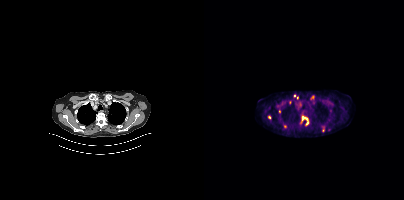
modality: PSMA PET/CT | tracer: [18F]PSMA-1007 | view: axial
Coordinates are pixels of the whole 404×200 image, on the PET (right) panel. (showing 6 of 8 foci) PSMA-avid tumor lesion bounding boxes (x0, y0)-(x1, y1): (302, 116)-(308, 124); (322, 126)-(324, 131). Small PSMA-avid foci (2 to 4 PET voxels across) near (center x, center y): (294, 95); (297, 97); (269, 117); (284, 126).